Paired axial CT (left) and PSMA PET (right), [18F]PSMA-1007 tracer. Acquired on Siemens Biograph mCT Flow 20. PET matrix 200×200, 4.1 mm in-plane voxel size.
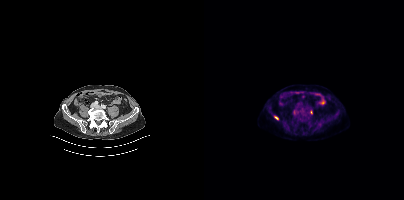
Coordinates are pixels of the whole 404×200 image, on the PET (right) panel. PSMA-avid tumor lesion bounding boxes:
| # | x0 | y0 | x1 | y1 |
|---|---|---|---|---|
| 1 | 293 | 110 | 296 | 114 |
| 2 | 274 | 116 | 278 | 119 |
| 3 | 310 | 110 | 312 | 114 |